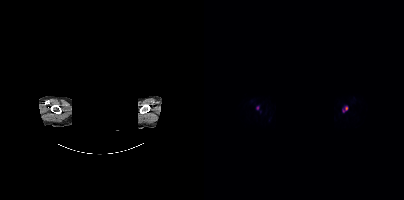
Coordinates are pixels of the whole 404×200 image, on the PET (right) panel. PSMA-avid tumor lesion bounding boxes:
| # | x0 | y0 | x1 | y1 |
|---|---|---|---|---|
| 1 | 342 | 106 | 348 | 112 |
Small PSMA-avid focus (2 to 4 PET voxels across) near (center x, center y): (257, 107).
Two-panel axial: CT | PSMA PET, 18F tracer. Slice 379 of 423. De-identified by setting a box covering the face to black before release.